Paired axial CT (left) and PSMA PET (right), [18F]PSMA-1007 tracer. Acquired on Siemens Biograph mCT Flow 20. PET matrix 200×200, 4.1 mm in-plane voxel size.
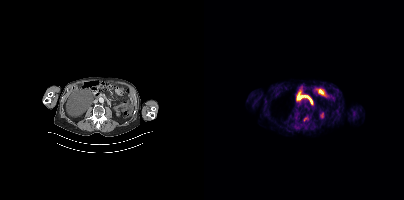
Coordinates are pixels of the whole 404×200 image, on the PET (right) panel. Small PSMA-avid focus (2 to 4 PET voxels across) near (center x, center y): (305, 119).